Paired axial CT (left) and PSMA PET (right), 18F tracer. Acquired on Siemens Biograph mCT Flow 20. Privacy masking over the head, with the pixels inside a rectangle set to black.
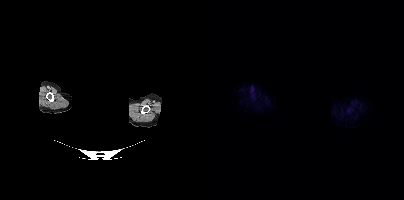
This slice has no annotated PSMA-avid lesion.